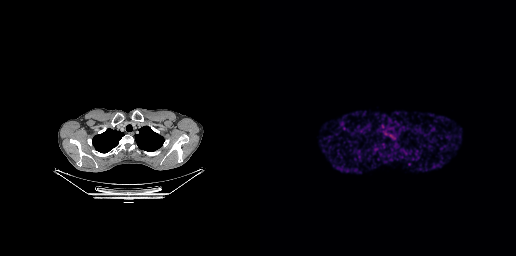
{"modality":"PSMA PET/CT","view":"axial","tracer":"68Ga-PSMA","image_size":[516,256],"boxes_on":"pet_panel","coord_format":"x0,y0,x1,y1","psma_avid_lesions":false}